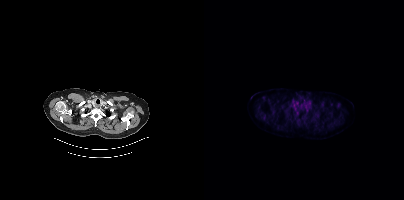
{"modality":"PSMA PET/CT","view":"axial","tracer":"[18F]PSMA-1007","image_size":[404,200],"boxes_on":"pet_panel","coord_format":"x0,y0,x1,y1","partial":true,"lesion_bboxes":[]}